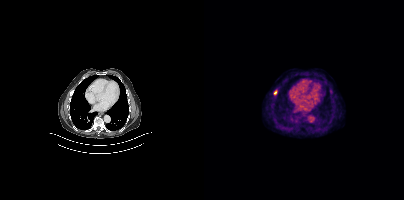
- Left: CT. Right: PSMA PET, same axial level, 18F-PSMA tracer
- PET matrix 200×200, 4.1 mm in-plane voxel size
Findings: Coordinates are pixels of the whole 404×200 image, on the PET (right) panel. PSMA-avid tumor lesion bounding box (x1, y1, x2, y2): x1=273 y1=90 x2=277 y2=95.